modality: PSMA PET/CT | tracer: 18F | view: axial | PET matrix: 200×200
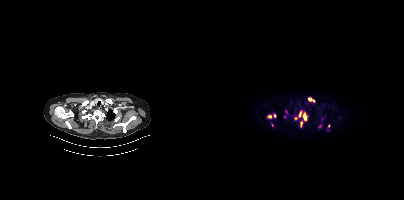
Coordinates are pixels of the whole 404×200 image, on the PET (right) panel. (showing 8 of 10 foci) PSMA-avid tumor lesion bounding boxes (x0,y0,x1,y1): [303,112,307,120]; [308,97,314,102]; [298,111,301,117]; [300,121,302,127]. Small PSMA-avid foci (2 to 4 PET voxels across) near (center x, center y): (269, 116); (274, 115); (296, 118); (328, 125).